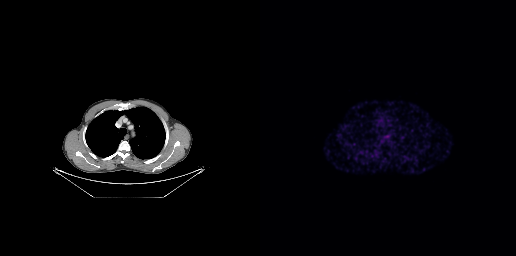
- Two-panel axial: CT | PSMA PET, 68Ga-PSMA tracer
- PET matrix 256×256, 2.7 mm in-plane voxel size
Findings: This slice has no annotated PSMA-avid lesion.